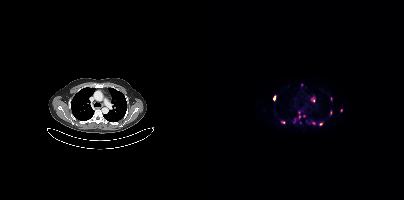
Coordinates are pixels of the whole 404×200 image, on the PET (right) panel. (showing 11 of 12 foci) PSMA-avid tumor lesion bounding boxes (x0, y0)-(x1, y1): (298, 112)-(300, 116); (274, 96)-(275, 100). Small PSMA-avid foci (2 to 4 PET voxels across) near (center x, center y): (282, 122); (320, 124); (331, 98); (341, 110); (330, 112); (294, 121); (301, 84); (313, 98); (300, 122).